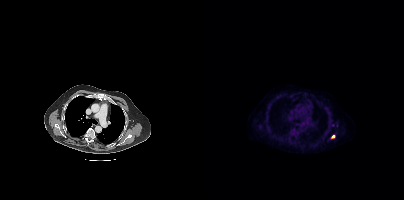
Coordinates are pixels of the whole 404×200 image, on the PET (right) panel. Small PSMA-avid focus (2 to 4 PET voxels across) near (center x, center y): (333, 136).